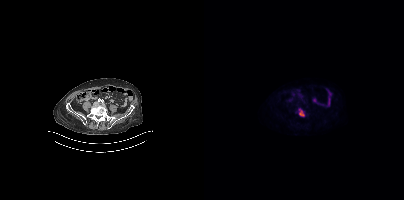
Two-panel axial: CT | PSMA PET, 18F-PSMA tracer. Acquired on Siemens Biograph mCT Flow 20. Slice 114 of 383.
Coordinates are pixels of the whole 404×200 image, on the PET (right) panel. PSMA-avid tumor lesion bounding boxes:
| # | x0 | y0 | x1 | y1 |
|---|---|---|---|---|
| 1 | 299 | 108 | 304 | 116 |